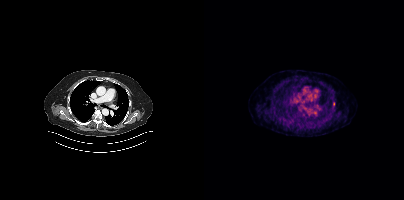
Coordinates are pixels of the whole 404×200 image, on the PET (right) panel. Small PSMA-avid focus (2 to 4 PET voxels across) near (center x, center y): (333, 104). Left: CT. Right: PSMA PET, same axial level, [18F]PSMA-1007 tracer. Slice position z = -1018 mm. PET matrix 200×200, 4.1 mm in-plane voxel size.